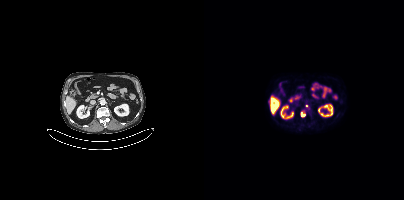
Coordinates are pixels of the whole 404×200 image, on the PET (right) panel. (showing 1 of 3 foci) Small PSMA-avid focus (2 to 4 PET voxels across) near (center x, center y): (308, 106).